Technique: Left: CT. Right: PSMA PET, same axial level, 18F-PSMA tracer. PET matrix 200×200, 4.1 mm in-plane voxel size.
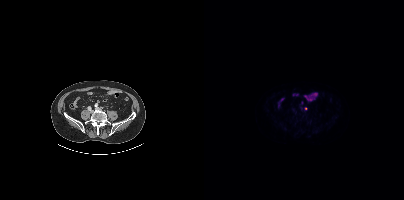
Findings: Coordinates are pixels of the whole 404×200 image, on the PET (right) panel. Small PSMA-avid focus (2 to 4 PET voxels across) near (center x, center y): (306, 108).